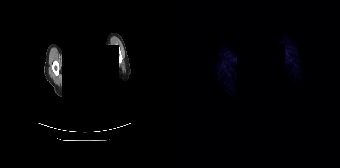
{"modality":"PSMA PET/CT","view":"axial","tracer":"68Ga-PSMA","image_size":[340,168],"boxes_on":"pet_panel","coord_format":"x0,y0,x1,y1","redaction":"rectangular block over head set to black","psma_avid_lesions":false}